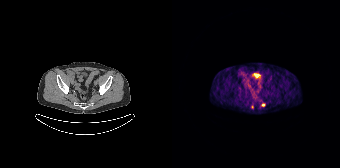
Coordinates are pixels of the whole 340×168 image, on the PET (right) panel. PSMA-avid tumor lesion bounding box (x1, y1, x2, y2): x1=261 y1=103 x2=265 y2=106. Small PSMA-avid foci (2 to 4 PET voxels across) near (center x, center y): (247, 104) / (252, 106).